Left: CT. Right: PSMA PET, same axial level, [18F]PSMA-1007 tracer. Slice 139 of 411.
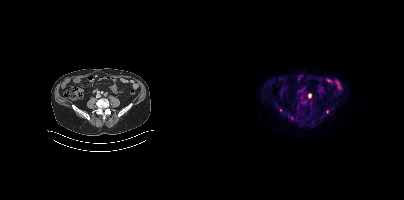
Coordinates are pixels of the whole 404×200 image, on the PET (right) panel. PSMA-avid tumor lesion bounding boxes (partial; 1 more focus not listed):
| # | x0 | y0 | x1 | y1 |
|---|---|---|---|---|
| 1 | 289 | 116 | 293 | 120 |
Small PSMA-avid foci (2 to 4 PET voxels across) near (center x, center y): (309, 95); (327, 111).